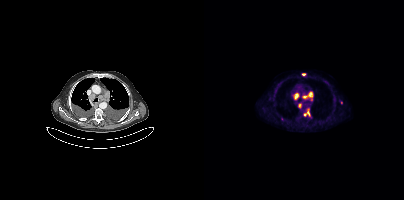
- Paired axial CT (left) and PSMA PET (right), 18F tracer
- acquired on Siemens Biograph mCT Flow 20
- slice 278 of 381
- PET matrix 200×200, 4.1 mm in-plane voxel size
Findings: Coordinates are pixels of the whole 404×200 image, on the PET (right) panel. PSMA-avid tumor lesion bounding boxes (x0, y0)-(x1, y1): (302, 92)-(312, 98) | (294, 93)-(298, 99) | (304, 109)-(310, 116) | (340, 100)-(342, 104). Small PSMA-avid foci (2 to 4 PET voxels across) near (center x, center y): (299, 105) | (303, 74) | (311, 99).